modality: PSMA PET/CT | tracer: [18F]PSMA-1007 | view: axial
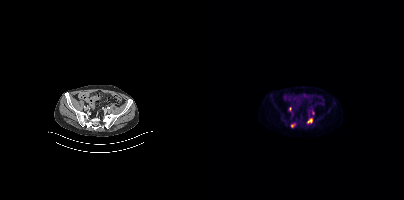
Coordinates are pixels of the whole 404×200 image, on the PET (right) panel. PSMA-avid tumor lesion bounding boxes (x0,y0,x1,y1): [307,118,312,123] [291,124,295,127].